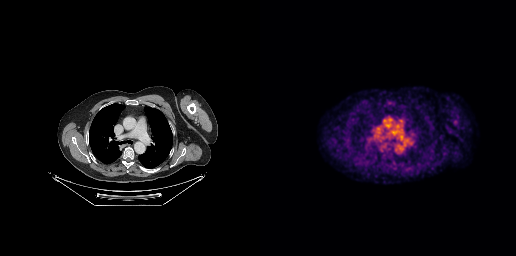
Paired axial CT (left) and PSMA PET (right), [18F]PSMA-1007 tracer. Slice 197 of 263. This slice has no annotated PSMA-avid lesion.